Paired axial CT (left) and PSMA PET (right), 18F tracer. Acquired on Siemens Biograph mCT Flow 20. Slice position z = -322 mm. PET matrix 200×200, 4.1 mm in-plane voxel size. Any black rectangle over the head is a privacy mask, not anatomy.
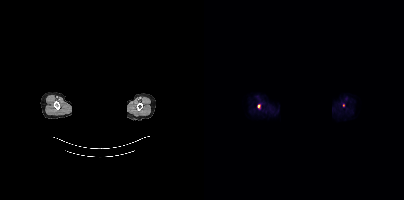
Coordinates are pixels of the whole 404×200 image, on the PET (right) panel. (showing 1 of 2 foci) Small PSMA-avid focus (2 to 4 PET voxels across) near (center x, center y): (258, 106).